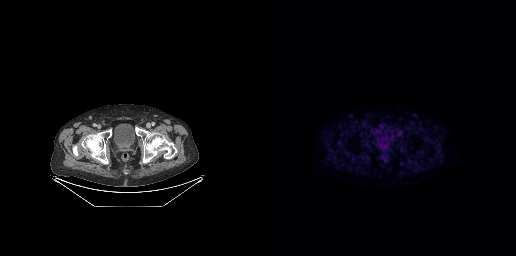
Two-panel axial: CT | PSMA PET, [18F]PSMA-1007 tracer. Acquired on GE Discovery 690. Slice position z = -686 mm. PET matrix 256×256, 2.7 mm in-plane voxel size. This slice has no annotated PSMA-avid lesion.